Two-panel axial: CT | PSMA PET, [18F]PSMA-1007 tracer. Acquired on GE Discovery 690. Slice 204 of 263.
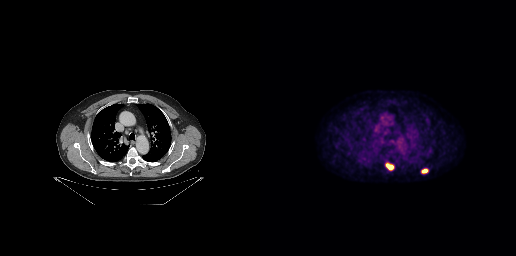
Coordinates are pixels of the whole 516×256 image, on the PET (right) panel. PSMA-avid tumor lesion bounding boxes (x0,y0,x1,y1): [385,163,394,170]; [421,168,428,173].